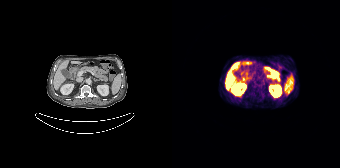
{"image_size":[340,168],"boxes_on":"pet_panel","coord_format":"x0,y0,x1,y1","psma_avid_lesions":false,"modality":"PSMA PET/CT","view":"axial","tracer":"[68Ga]Ga-PSMA-11"}